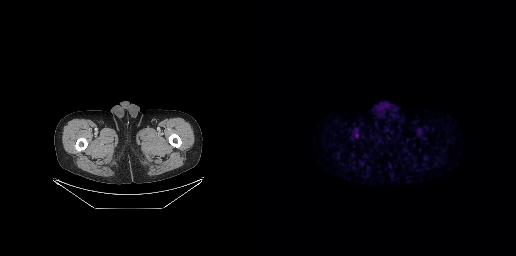
{"modality":"PSMA PET/CT","view":"axial","tracer":"68Ga","image_size":[516,256],"boxes_on":"pet_panel","coord_format":"x0,y0,x1,y1","psma_avid_lesions":false}